Left: CT. Right: PSMA PET, same axial level, 68Ga-PSMA tracer.
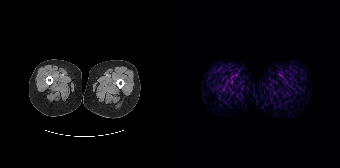
This slice has no annotated PSMA-avid lesion.